Left: CT. Right: PSMA PET, same axial level, [18F]PSMA-1007 tracer. Acquired on Siemens Biograph mCT Flow 20.
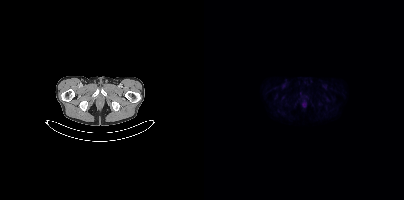
Coordinates are pixels of the whole 404×200 image, on the PET (right) panel. Small PSMA-avid focus (2 to 4 PET voxels across) near (center x, center y): (300, 92).